Left: CT. Right: PSMA PET, same axial level, [68Ga]Ga-PSMA-11 tracer. Acquired on Siemens Biograph 64-4R TruePoint.
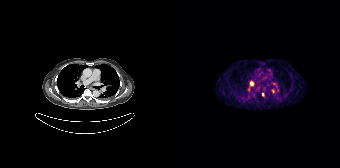
Coordinates are pixels of the whole 340×168 image, on the PET (right) panel. PSMA-avid tumor lesion bounding boxes (partial; 1 more focus not listed):
| # | x0 | y0 | x1 | y1 |
|---|---|---|---|---|
| 1 | 250 | 81 | 253 | 85 |
| 2 | 248 | 87 | 250 | 91 |
Small PSMA-avid foci (2 to 4 PET voxels across) near (center x, center y): (263, 94); (273, 91); (274, 83).